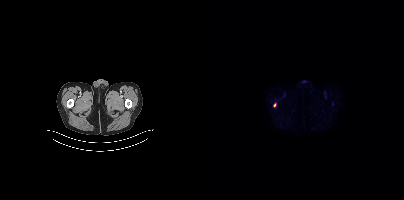
{"modality":"PSMA PET/CT","view":"axial","tracer":"18F","image_size":[404,200],"boxes_on":"pet_panel","coord_format":"x0,y0,x1,y1","lesion_bboxes":[],"small_foci_centers":[[274,105]]}